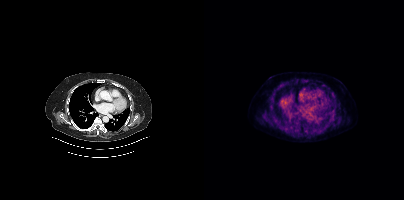
This slice has no annotated PSMA-avid lesion.
modality: PSMA PET/CT | tracer: 18F | view: axial | PET matrix: 200×200